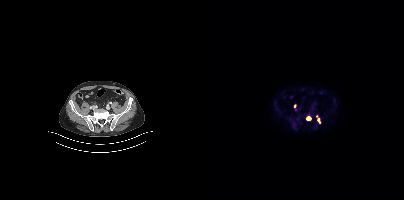
Coordinates are pixels of the whole 404×200 image, on the PET (right) panel. PSMA-avid tumor lesion bounding boxes (partial; 1 more focus not listed):
| # | x0 | y0 | x1 | y1 |
|---|---|---|---|---|
| 1 | 306 | 117 | 310 | 119 |
Small PSMA-avid foci (2 to 4 PET voxels across) near (center x, center y): (294, 106); (318, 119).
Paired axial CT (left) and PSMA PET (right), 18F tracer. Acquired on Siemens Biograph mCT Flow 20. Slice 120 of 421. PET matrix 200×200, 4.1 mm in-plane voxel size.